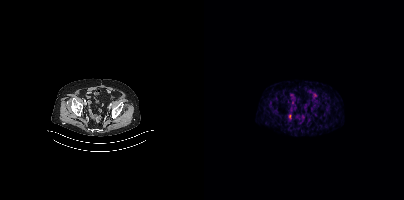
Only PSMA-avid lesion pieces thinner than 2 PET voxels on this slice (not listed). Paired axial CT (left) and PSMA PET (right), 68Ga-PSMA tracer. Acquired on Siemens Biograph mCT Flow 20. Slice position z = -1458 mm.